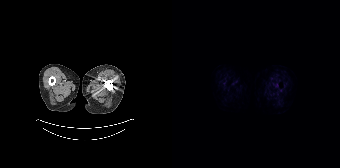
{"modality":"PSMA PET/CT","view":"axial","tracer":"[18F]PSMA-1007","image_size":[340,168],"boxes_on":"pet_panel","coord_format":"x0,y0,x1,y1","psma_avid_lesions":false}